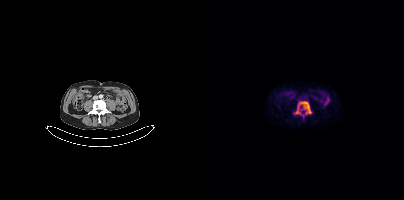
Left: CT. Right: PSMA PET, same axial level, [18F]PSMA-1007 tracer.
Coordinates are pixels of the whole 404×200 image, on the PET (right) panel. PSMA-avid tumor lesion bounding boxes (partial; 1 more focus not listed):
| # | x0 | y0 | x1 | y1 |
|---|---|---|---|---|
| 1 | 294 | 101 | 311 | 114 |